Two-panel axial: CT | PSMA PET, 18F-PSMA tracer. A rectangle over the head was blacked out to remove identifiable facial features.
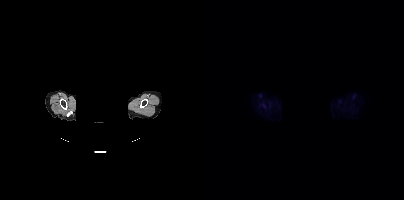
This slice has no annotated PSMA-avid lesion.